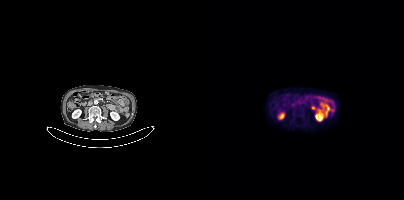
No PSMA-avid tumor lesions on this slice.